Paired axial CT (left) and PSMA PET (right), [18F]PSMA-1007 tracer. Acquired on Siemens Biograph mCT Flow 20. Slice position z = -1258 mm. PET matrix 200×200, 4.1 mm in-plane voxel size.
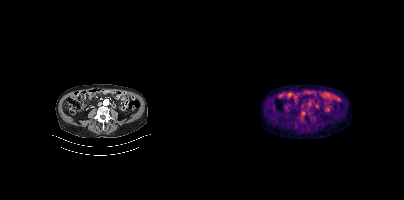
Negative for PSMA-avid disease on this slice.